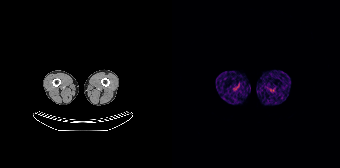
modality: PSMA PET/CT | tracer: 68Ga | view: axial | PET matrix: 168×168
This slice has no annotated PSMA-avid lesion.